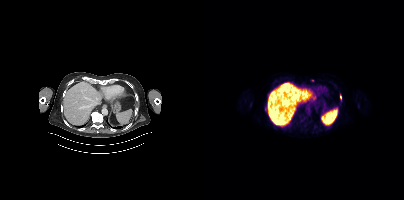
Two-panel axial: CT | PSMA PET, 18F-PSMA tracer. Slice 266 of 440. This slice has no annotated PSMA-avid lesion.